Left: CT. Right: PSMA PET, same axial level, 68Ga-PSMA tracer. Slice 121 of 195.
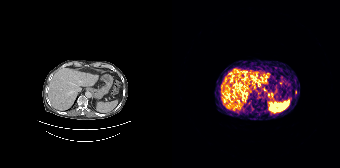
Coordinates are pixels of the whole 340×168 image, on the PET (right) panel. Small PSMA-avid focus (2 to 4 PET voxels across) near (center x, center y): (295, 91).